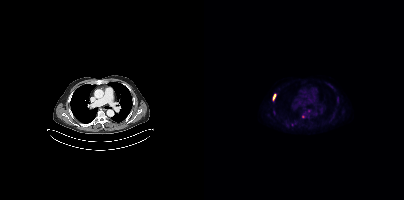
Findings: Coordinates are pixels of the whole 404×200 image, on the PET (right) panel. (showing 2 of 4 foci) PSMA-avid tumor lesion bounding box (x0,y0,x1,y1): [273,94,275,99]. Small PSMA-avid focus (2 to 4 PET voxels across) near (center x, center y): (308, 110).
Technique: Left: CT. Right: PSMA PET, same axial level, 18F-PSMA tracer.